Technique: Left: CT. Right: PSMA PET, same axial level, 18F-PSMA tracer. slice position z = -304 mm. PET matrix 256×256, 2.7 mm in-plane voxel size.
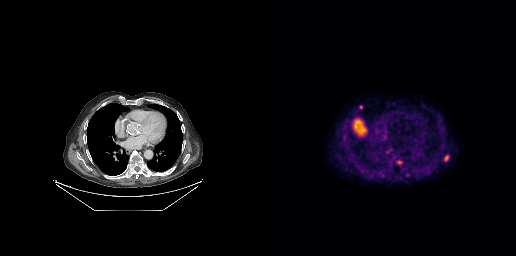
Findings: Coordinates are pixels of the whole 516×256 image, on the PET (right) panel. PSMA-avid tumor lesion bounding box (x0, y0)-(x1, y1): (359, 105)-(362, 109). Small PSMA-avid foci (2 to 4 PET voxels across) near (center x, center y): (383, 175) | (446, 158).